Two-panel axial: CT | PSMA PET, 68Ga tracer. Acquired on Siemens Biograph mCT Flow 20. Slice 153 of 407.
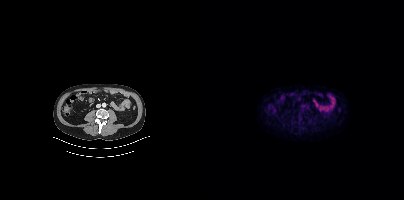
Negative for PSMA-avid disease on this slice.